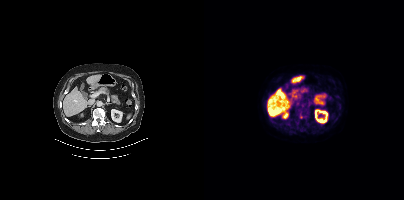
Coordinates are pixels of the whole 404×200 image, on the PET (right) panel. PSMA-avid tumor lesion bounding box (x1, y1, x2, y2): x1=296 y1=108 x2=307 y2=118. Small PSMA-avid foci (2 to 4 PET voxels across) near (center x, center y): (290, 123) | (338, 96).